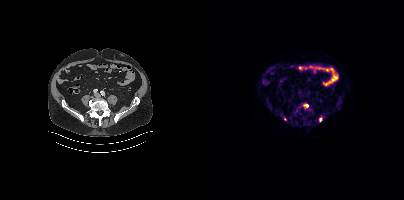
{"modality":"PSMA PET/CT","view":"axial","tracer":"[18F]PSMA-1007","image_size":[404,200],"boxes_on":"pet_panel","coord_format":"x0,y0,x1,y1","lesion_bboxes":[],"small_foci_centers":[[320,119],[285,119],[307,105]]}